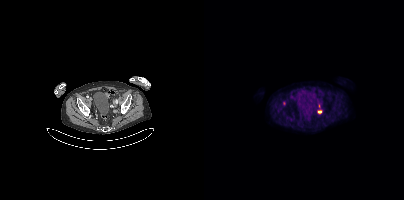
{"modality":"PSMA PET/CT","view":"axial","tracer":"[18F]PSMA-1007","image_size":[404,200],"boxes_on":"pet_panel","coord_format":"x0,y0,x1,y1","lesion_bboxes":[[317,110,321,113]],"small_foci_centers":[[319,105],[284,103]]}